modality: PSMA PET/CT | tracer: 18F-PSMA | view: axial | PET matrix: 200×200
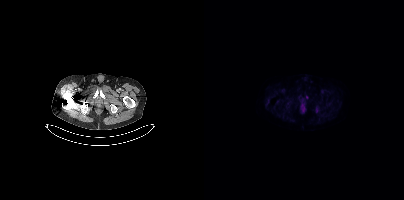
Negative for PSMA-avid disease on this slice.